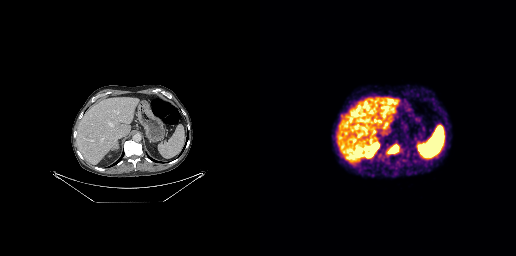
Coordinates are pixels of the whole 516×256 image, on the PET (right) panel. (showing 1 of 2 foci) Small PSMA-avid focus (2 to 4 PET voxels across) near (center x, center y): (390, 150).